modality: PSMA PET/CT | tracer: 68Ga | view: axial
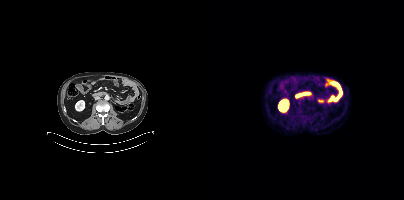
Negative for PSMA-avid disease on this slice.